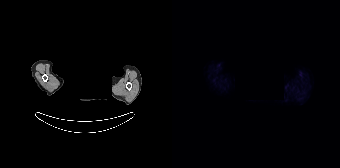
Negative for PSMA-avid disease on this slice.
Any black rectangle over the head is a privacy mask, not anatomy.